redaction: head region blanked (face removed) | modality: PSMA PET/CT | tracer: 18F-PSMA | view: axial
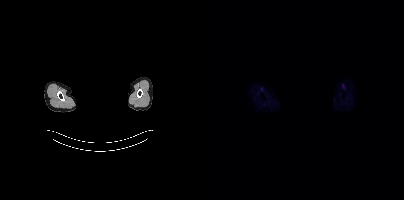
No tumor lesions annotated on this slice.